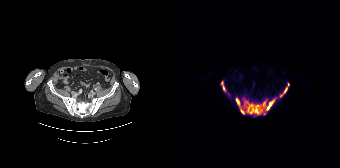
{"modality":"PSMA PET/CT","view":"axial","tracer":"[18F]PSMA-1007","image_size":[340,168],"boxes_on":"pet_panel","coord_format":"x0,y0,x1,y1","lesion_bboxes":[[235,97,277,116],[279,83,289,97],[220,80,229,95]]}